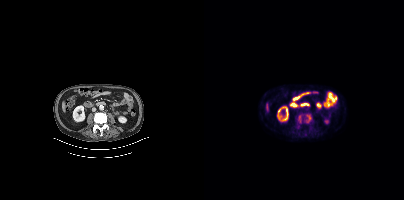
modality: PSMA PET/CT | tracer: [18F]PSMA-1007 | view: axial
Coordinates are pixels of the whole 404×200 image, on the PET (right) panel. PSMA-avid tumor lesion bounding boxes (x1, y1, x2, y2): x1=306 y1=115 x2=310 y2=122 / x1=299 y1=115 x2=300 y2=122.